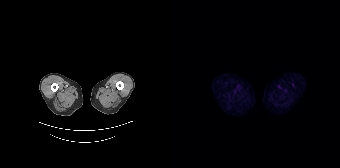
Negative for PSMA-avid disease on this slice.